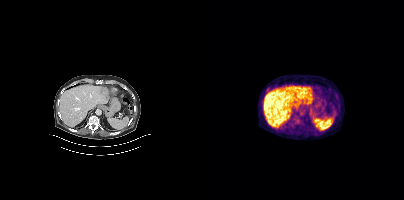
Findings: Negative for PSMA-avid disease on this slice.
Technique: Two-panel axial: CT | PSMA PET, 18F tracer. acquired on Siemens Biograph mCT Flow 20. PET matrix 200×200, 4.1 mm in-plane voxel size.